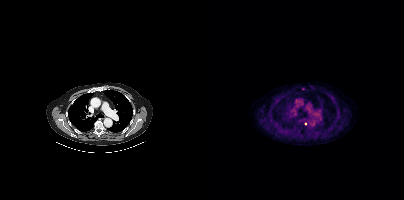
{"modality":"PSMA PET/CT","view":"axial","tracer":"[18F]PSMA-1007","image_size":[404,200],"boxes_on":"pet_panel","coord_format":"x0,y0,x1,y1","lesion_bboxes":[],"small_foci_centers":[[303,88],[305,123]]}